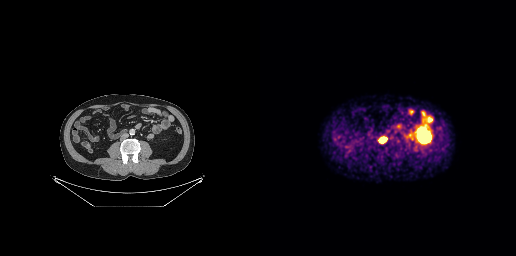
- Two-panel axial: CT | PSMA PET, [68Ga]Ga-PSMA-11 tracer
- acquired on GE Discovery 690
- slice position z = -727 mm
Findings: Coordinates are pixels of the whole 516×256 image, on the PET (right) panel. PSMA-avid tumor lesion bounding box (x0,y0,x1,y1): [378,136,387,143].